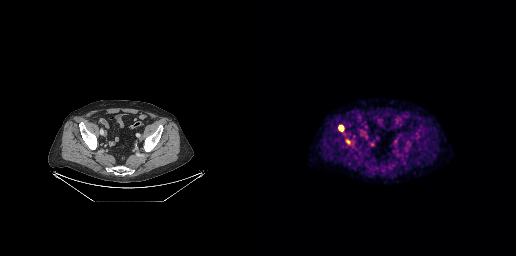
Coordinates are pixels of the whole 516×256 image, on the PET (right) panel. PSMA-avid tumor lesion bounding boxes (x0,y0,x1,y1): [339,126,342,130]; [346,140,350,143].